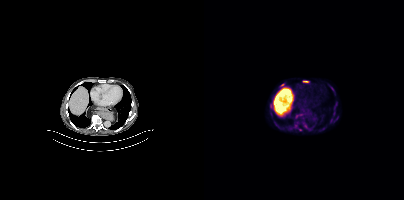
Coordinates are pixels of the whole 404×200 image, on the PET (right) panel. (showing 5 of 7 foci) PSMA-avid tumor lesion bounding boxes (x0,y0,x1,y1): [303,81,308,82], [280,84,284,86]. Small PSMA-avid foci (2 to 4 PET voxels across) near (center x, center y): (306, 127), (334, 108), (300, 129).